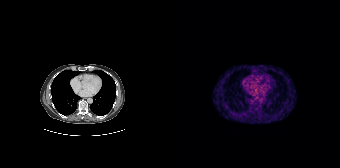
{"modality":"PSMA PET/CT","view":"axial","tracer":"68Ga","image_size":[340,168],"boxes_on":"pet_panel","coord_format":"x0,y0,x1,y1","psma_avid_lesions":false}